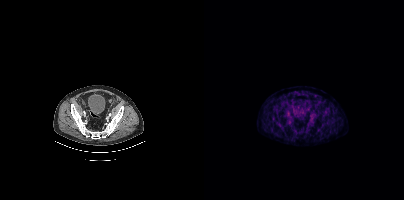
Paired axial CT (left) and PSMA PET (right), [18F]PSMA-1007 tracer. Acquired on Siemens Biograph mCT Flow 20. PET matrix 200×200, 4.1 mm in-plane voxel size. No tumor lesions annotated on this slice.